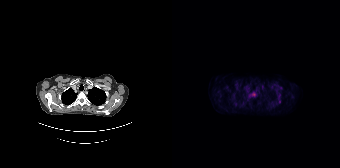
{"modality":"PSMA PET/CT","view":"axial","tracer":"18F","image_size":[340,168],"boxes_on":"pet_panel","coord_format":"x0,y0,x1,y1","lesion_bboxes":[[249,92,256,96],[278,99,280,103]]}